Technique: Two-panel axial: CT | PSMA PET, 18F tracer. slice position z = -1018 mm.
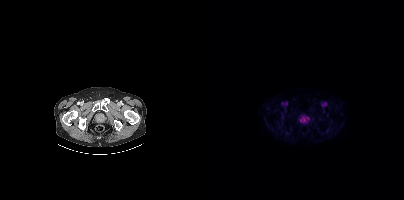
Findings: No tumor lesions annotated on this slice.